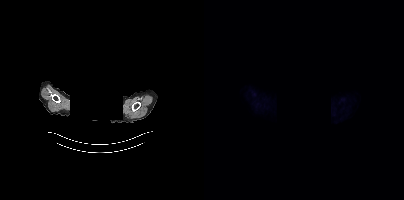
The face region was removed for patient privacy by blanking a rectangle over the head. Left: CT. Right: PSMA PET, same axial level, 18F tracer. This slice has no annotated PSMA-avid lesion.